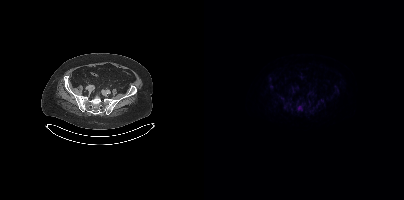
Coordinates are pixels of the whole 404×200 image, on the PET (right) panel. Small PSMA-avid focus (2 to 4 PET voxels across) near (center x, center y): (299, 107).